Two-panel axial: CT | PSMA PET, [18F]PSMA-1007 tracer. Acquired on Siemens Biograph mCT Flow 20.
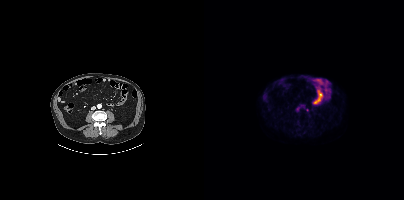
Coordinates are pixels of the whole 404×200 image, on the PET (right) panel. Small PSMA-avid focus (2 to 4 PET voxels across) near (center x, center y): (307, 109).